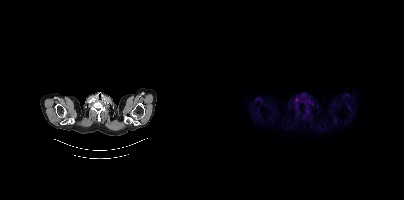
Left: CT. Right: PSMA PET, same axial level, 18F tracer. Acquired on Siemens Biograph mCT Flow 20. Slice 387 of 452. No tumor lesions annotated on this slice.